Left: CT. Right: PSMA PET, same axial level, 68Ga-PSMA tracer. Slice 155 of 263. PET matrix 256×256, 2.7 mm in-plane voxel size.
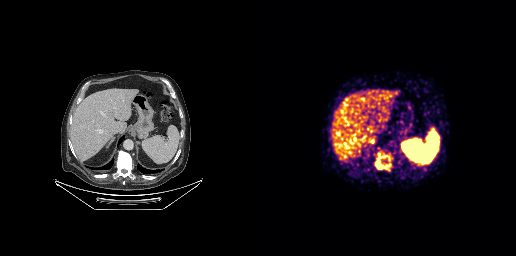
Coordinates are pixels of the whole 516×256 image, on the PET (right) panel. PSMA-avid tumor lesion bounding boxes:
| # | x0 | y0 | x1 | y1 |
|---|---|---|---|---|
| 1 | 375 | 152 | 391 | 170 |